Paired axial CT (left) and PSMA PET (right), [68Ga]Ga-PSMA-11 tracer. PET matrix 168×168, 4.1 mm in-plane voxel size.
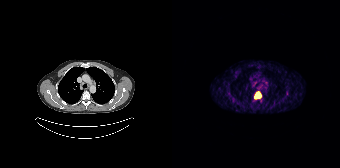
Coordinates are pixels of the whole 340×168 image, on the PET (right) panel. (showing 1 of 2 foci) PSMA-avid tumor lesion bounding box (x0, y0)-(x1, y1): (254, 91)-(261, 99).